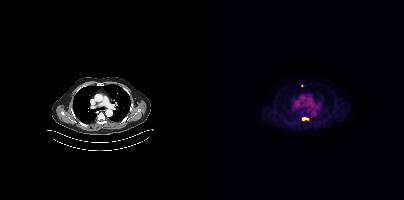
Findings: Coordinates are pixels of the whole 404×200 image, on the PET (right) panel. PSMA-avid tumor lesion bounding box (x0, y0)-(x1, y1): (302, 118)-(308, 120). Small PSMA-avid focus (2 to 4 PET voxels across) near (center x, center y): (301, 85).
Technique: Two-panel axial: CT | PSMA PET, [18F]PSMA-1007 tracer. acquired on Siemens Biograph mCT Flow 20.